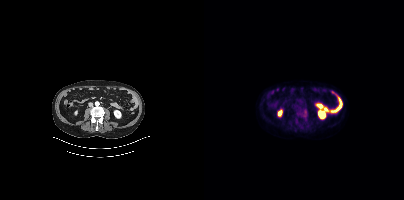
Findings: This slice has no annotated PSMA-avid lesion.
Technique: Left: CT. Right: PSMA PET, same axial level, 18F tracer.